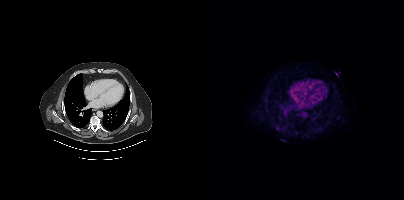
modality: PSMA PET/CT | tracer: 18F-PSMA | view: axial | PET matrix: 200×200
No tumor lesions annotated on this slice.